Two-panel axial: CT | PSMA PET, 68Ga tracer. PET matrix 168×168, 4.1 mm in-plane voxel size.
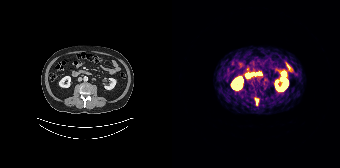
Coordinates are pixels of the whole 340×168 image, on the PET (right) panel. PSMA-avid tumor lesion bounding box (x0,y0,x1,y1): [255,98,257,104].